An anonymization step blacked out a rectangle over the head in this scan. Left: CT. Right: PSMA PET, same axial level, [18F]PSMA-1007 tracer.
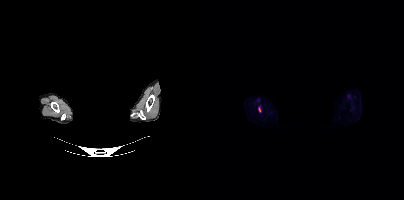
Coordinates are pixels of the whole 404×200 image, on the PET (right) panel. (showing 1 of 2 foci) PSMA-avid tumor lesion bounding box (x0, y0)-(x1, y1): (258, 106)-(261, 112).